Two-panel axial: CT | PSMA PET, 18F-PSMA tracer. Acquired on GE Discovery 690. Slice position z = -246 mm. PET matrix 256×256, 2.7 mm in-plane voxel size.
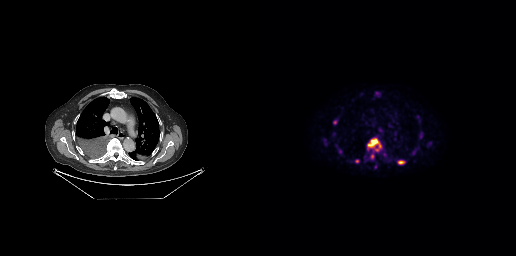
Coordinates are pixels of the whole 516×256 image, on the PET (right) panel. PSMA-avid tumor lesion bounding boxes (partial; 1 more focus not listed):
| # | x0 | y0 | x1 | y1 |
|---|---|---|---|---|
| 1 | 367 | 138 | 381 | 151 |
| 2 | 398 | 160 | 405 | 164 |
| 3 | 355 | 159 | 359 | 162 |
Small PSMA-avid foci (2 to 4 PET voxels across) near (center x, center y): (372, 156); (335, 122).